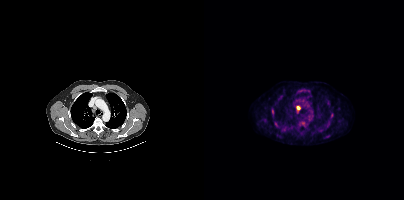
Coordinates are pixels of the whole 404×200 image, on the PET (right) panel. (showing 2 of 4 foci) PSMA-avid tumor lesion bounding box (x1, y1, x2, y2): x1=296 y1=106 x2=300 y2=110. Small PSMA-avid focus (2 to 4 PET voxels across) near (center x, center y): (303, 122). Paired axial CT (left) and PSMA PET (right), [18F]PSMA-1007 tracer. Slice position z = -967 mm.